Technique: Two-panel axial: CT | PSMA PET, 68Ga tracer. slice position z = -445 mm. PET matrix 256×256, 2.7 mm in-plane voxel size.
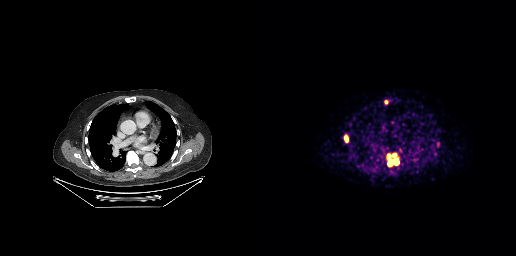
Findings: Coordinates are pixels of the whole 516×256 image, on the PET (right) panel. PSMA-avid tumor lesion bounding boxes (x0, y0)-(x1, y1): (387, 153)-(399, 166) | (345, 136)-(347, 141). Small PSMA-avid focus (2 to 4 PET voxels across) near (center x, center y): (386, 102).